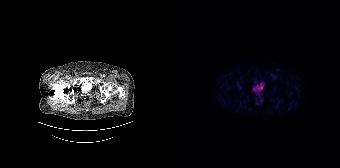
{"modality":"PSMA PET/CT","view":"axial","tracer":"18F","image_size":[340,168],"boxes_on":"pet_panel","coord_format":"x0,y0,x1,y1","psma_avid_lesions":false}